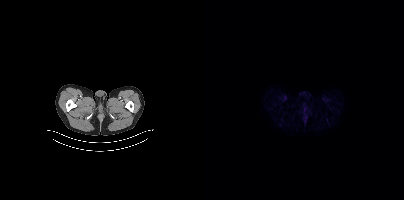
{"modality":"PSMA PET/CT","view":"axial","tracer":"[18F]PSMA-1007","image_size":[404,200],"boxes_on":"pet_panel","coord_format":"x0,y0,x1,y1","psma_avid_lesions":false}